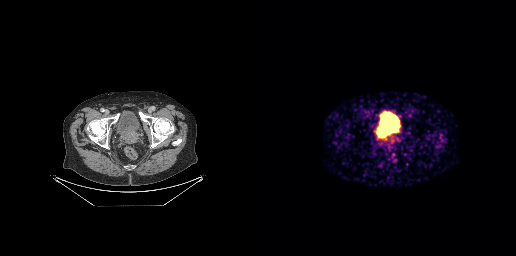
modality: PSMA PET/CT | tracer: 68Ga-PSMA | view: axial
Coordinates are pixels of the whole 516×256 image, on the PET (right) panel. PSMA-avid tumor lesion bounding box (x1, y1, x2, y2): x1=378 y1=132 x2=395 y2=143.